modality: PSMA PET/CT | tracer: 18F-PSMA | view: axial
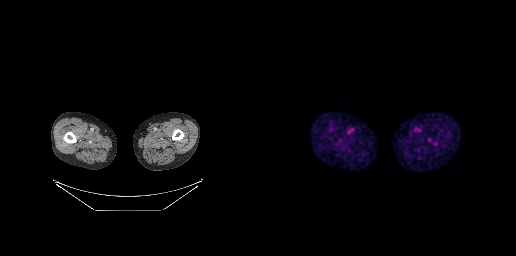
Negative for PSMA-avid disease on this slice.